Technique: Left: CT. Right: PSMA PET, same axial level, 18F-PSMA tracer. slice position z = -873 mm.
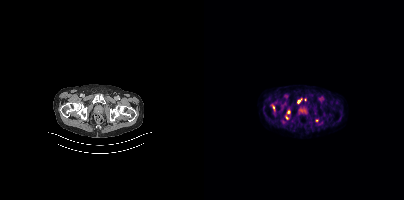
Findings: Coordinates are pixels of the whole 404×200 image, on the PET (right) panel. (showing 4 of 6 foci) Small PSMA-avid foci (2 to 4 PET voxels across) near (center x, center y): (298, 101); (288, 112); (273, 107); (286, 117).